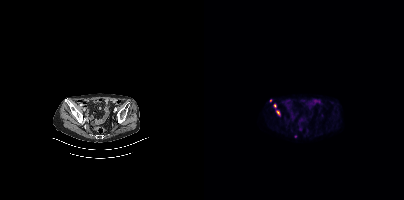
Findings: Coordinates are pixels of the whole 404×200 image, on the PET (right) panel. Small PSMA-avid foci (2 to 4 PET voxels across) near (center x, center y): (274, 105) / (278, 112) / (270, 100).
- Left: CT. Right: PSMA PET, same axial level, 68Ga tracer
- acquired on Siemens Biograph mCT Flow 20
- slice 87 of 409